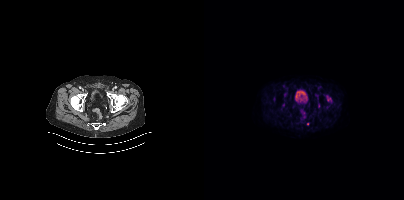
{"modality":"PSMA PET/CT","view":"axial","tracer":"[18F]PSMA-1007","image_size":[404,200],"boxes_on":"pet_panel","coord_format":"x0,y0,x1,y1","lesion_bboxes":[],"small_foci_centers":[[307,123]]}